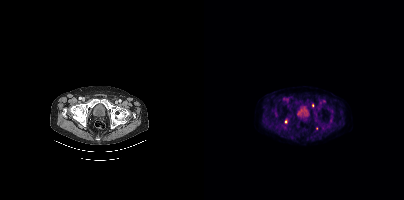
{"image_size":[404,200],"boxes_on":"pet_panel","coord_format":"x0,y0,x1,y1","partial":true,"lesion_bboxes":[],"small_foci_centers":[[285,121],[312,105]],"modality":"PSMA PET/CT","view":"axial","tracer":"18F"}